Paired axial CT (left) and PSMA PET (right), 18F tracer. PET matrix 200×200, 4.1 mm in-plane voxel size.
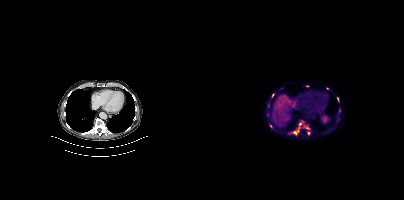
Coordinates are pixels of the whole 404×200 image, on the PET (right) panel. (showing 9 of 11 foci) Small PSMA-avid foci (2 to 4 PET voxels across) near (center x, center y): (294, 132) / (300, 123) / (327, 88) / (272, 95) / (270, 126) / (337, 98) / (339, 110) / (307, 127) / (308, 132).